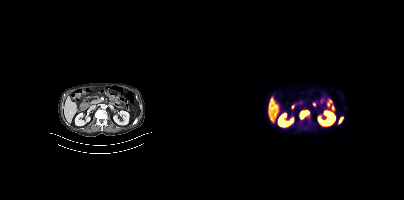
- Paired axial CT (left) and PSMA PET (right), 18F-PSMA tracer
Findings: Coordinates are pixels of the whole 404×200 image, on the PET (right) panel. PSMA-avid tumor lesion bounding boxes (x1, y1, x2, y2): x1=300 y1=111 x2=309 y2=119 / x1=339 y1=117 x2=343 y2=123 / x1=306 y1=117 x2=310 y2=121.